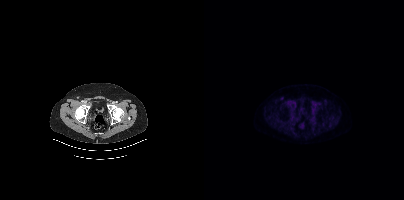
modality: PSMA PET/CT | tracer: 18F | view: axial
Only PSMA-avid lesion pieces thinner than 2 PET voxels on this slice (not listed).